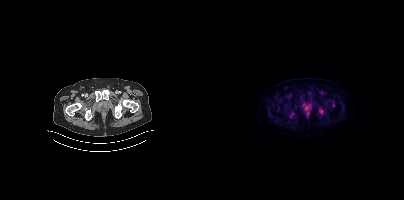
Paired axial CT (left) and PSMA PET (right), [18F]PSMA-1007 tracer. Coordinates are pixels of the whole 404×200 image, on the PET (right) panel. (showing 1 of 2 foci) Small PSMA-avid focus (2 to 4 PET voxels across) near (center x, center y): (333, 105).